- Paired axial CT (left) and PSMA PET (right), 18F-PSMA tracer
- slice 17 of 165
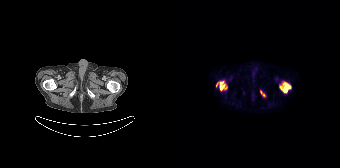
Findings: Coordinates are pixels of the whole 340×168 image, on the PET (right) panel. PSMA-avid tumor lesion bounding boxes (x0, y0)-(x1, y1): (279, 81)-(291, 93) / (216, 81)-(227, 90) / (260, 91)-(264, 96).